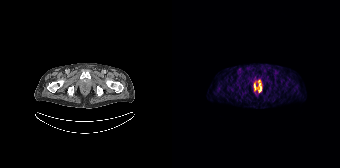
Coordinates are pixels of the whole 340×168 image, on the PET (right) panel. (showing 1 of 3 foci) PSMA-avid tumor lesion bounding box (x0,y0,x1,y1): [254,80,261,92].